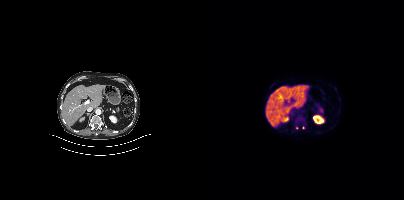
- Left: CT. Right: PSMA PET, same axial level, 18F-PSMA tracer
- acquired on Siemens Biograph mCT Flow 20
- slice position z = -626 mm
Findings: Coordinates are pixels of the whole 404×200 image, on the PET (right) panel. Small PSMA-avid foci (2 to 4 PET voxels across) near (center x, center y): (303, 127) | (296, 127).